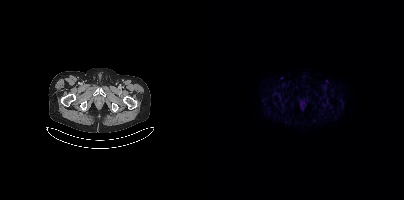
modality: PSMA PET/CT | tracer: [18F]PSMA-1007 | view: axial
This slice has no annotated PSMA-avid lesion.